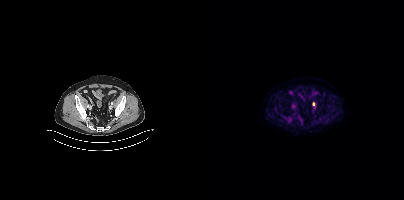
Left: CT. Right: PSMA PET, same axial level, 18F tracer. Acquired on Siemens Biograph mCT Flow 20. PET matrix 200×200, 4.1 mm in-plane voxel size. Coordinates are pixels of the whole 404×200 image, on the PET (right) panel. PSMA-avid tumor lesion bounding box (x1, y1, x2, y2): x1=281 y1=115 x2=291 y2=122. Small PSMA-avid focus (2 to 4 PET voxels across) near (center x, center y): (313, 103).